- Paired axial CT (left) and PSMA PET (right), [18F]PSMA-1007 tracer
- PET matrix 200×200, 4.1 mm in-plane voxel size
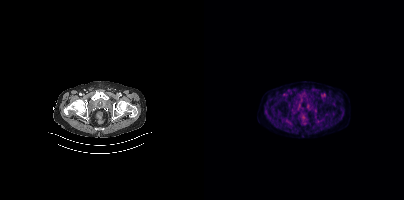
Findings: This slice has no annotated PSMA-avid lesion.